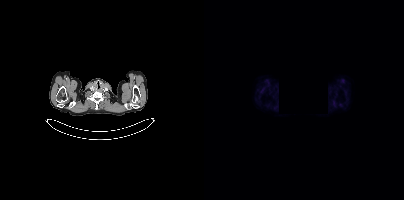
Negative for PSMA-avid disease on this slice.
modality: PSMA PET/CT | tracer: 18F-PSMA | view: axial | redaction: rectangular block set to black